Two-panel axial: CT | PSMA PET, [68Ga]Ga-PSMA-11 tracer. Acquired on Siemens Biograph mCT Flow 20.
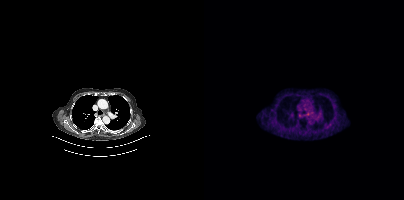
Coordinates are pixels of the whole 404×200 image, on the PET (right) panel. Small PSMA-avid focus (2 to 4 PET voxels across) near (center x, center y): (308, 113).